- a rectangular block over the head has been blanked out for de-identification
- Paired axial CT (left) and PSMA PET (right), [18F]PSMA-1007 tracer
- slice position z = -774 mm
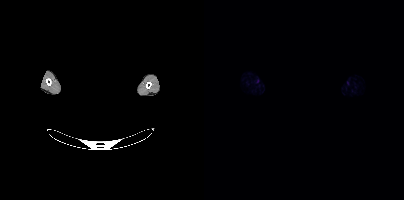
Findings: This slice has no annotated PSMA-avid lesion.